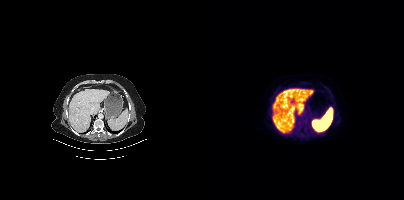
No PSMA-avid tumor lesions on this slice.